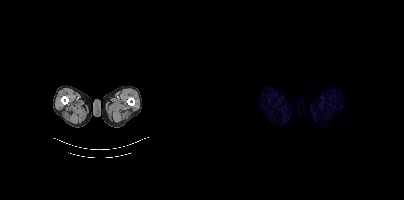
modality: PSMA PET/CT | tracer: 18F-PSMA | view: axial
No tumor lesions annotated on this slice.